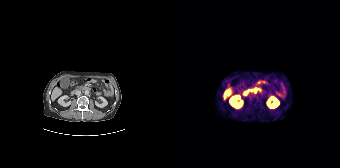
Findings: Coordinates are pixels of the whole 340×168 image, on the PET (right) panel. Small PSMA-avid focus (2 to 4 PET voxels across) near (center x, center y): (255, 92).
- Two-panel axial: CT | PSMA PET, [68Ga]Ga-PSMA-11 tracer
- acquired on Siemens Biograph 64-4R TruePoint
- PET matrix 168×168, 4.1 mm in-plane voxel size